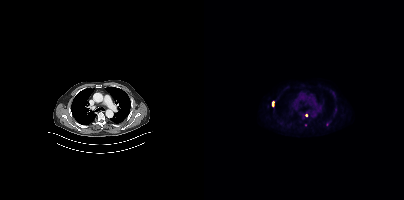
Coordinates are pixels of the whole 404×200 image, on the PET (right) panel. PSMA-avid tumor lesion bounding boxes (partial; 1 more focus not listed):
| # | x0 | y0 | x1 | y1 |
|---|---|---|---|---|
| 1 | 272 | 102 | 273 | 106 |
Left: CT. Right: PSMA PET, same axial level, 18F-PSMA tracer. Slice 309 of 421.